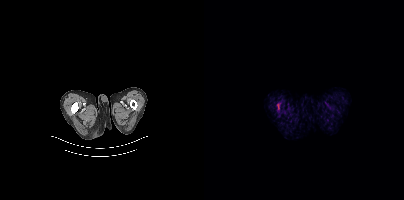
Two-panel axial: CT | PSMA PET, 18F-PSMA tracer. Acquired on Siemens Biograph mCT Flow 20.
Coordinates are pixels of the whole 404×200 image, on the PET (right) panel. PSMA-avid tumor lesion bounding boxes:
| # | x0 | y0 | x1 | y1 |
|---|---|---|---|---|
| 1 | 277 | 103 | 280 | 110 |